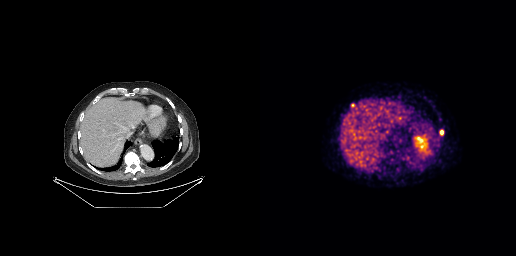
Paired axial CT (left) and PSMA PET (right), 68Ga tracer. Acquired on GE Discovery 690. PET matrix 256×256, 2.7 mm in-plane voxel size.
Coordinates are pixels of the whole 516×256 image, on the PET (right) panel. PSMA-avid tumor lesion bounding boxes:
| # | x0 | y0 | x1 | y1 |
|---|---|---|---|---|
| 1 | 440 | 130 | 443 | 134 |
Small PSMA-avid focus (2 to 4 PET voxels across) near (center x, center y): (352, 105).